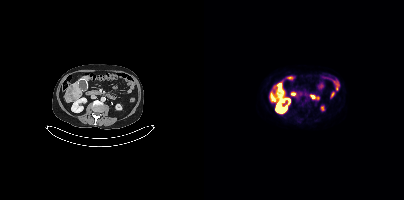
Technique: Two-panel axial: CT | PSMA PET, 18F tracer. acquired on Siemens Biograph mCT Flow 20. PET matrix 200×200, 4.1 mm in-plane voxel size.
Findings: Coordinates are pixels of the whole 404×200 image, on the PET (right) panel. PSMA-avid tumor lesion bounding box (x0, y0)-(x1, y1): (277, 83)-(281, 87).